modality: PSMA PET/CT | tracer: [68Ga]Ga-PSMA-11 | view: axial
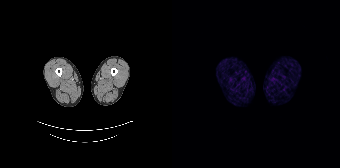
This slice has no annotated PSMA-avid lesion.